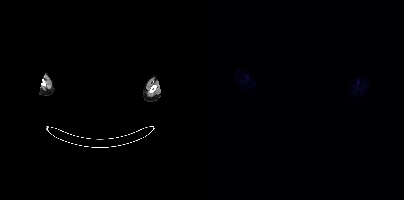
No tumor lesions annotated on this slice.
A rectangular block over the head has been blanked out for de-identification.